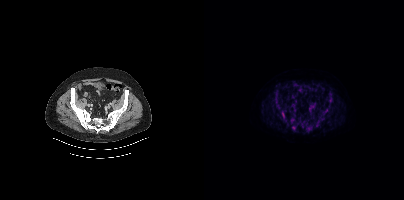
Two-panel axial: CT | PSMA PET, [18F]PSMA-1007 tracer. Acquired on Siemens Biograph mCT Flow 20.
Coordinates are pixels of the whole 404×200 image, on the PET (right) panel. PSMA-avid tumor lesion bounding boxes:
| # | x0 | y0 | x1 | y1 |
|---|---|---|---|---|
| 1 | 291 | 120 | 297 | 130 |
| 2 | 275 | 99 | 280 | 109 |
| 3 | 327 | 96 | 332 | 102 |
| 4 | 281 | 112 | 286 | 120 |
| 5 | 307 | 126 | 311 | 131 |
| 6 | 323 | 108 | 328 | 113 |
| 7 | 316 | 121 | 319 | 126 |